Paired axial CT (left) and PSMA PET (right), 68Ga-PSMA tracer. Acquired on GE Discovery 690. Slice position z = -933 mm. PET matrix 256×256, 2.7 mm in-plane voxel size.
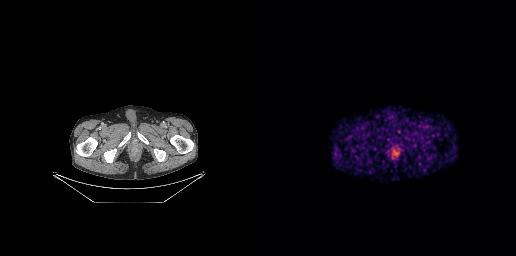
No tumor lesions annotated on this slice.